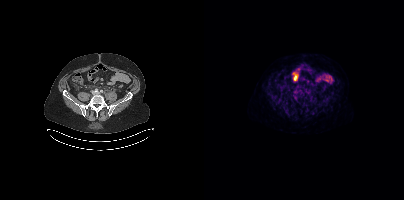
Coordinates are pixels of the whole 404×200 image, on the PET (right) panel. PSMA-avid tumor lesion bounding box (x0, y0)-(x1, y1): (293, 94)-(296, 98).
modality: PSMA PET/CT | tracer: 18F-PSMA | view: axial | PET matrix: 200×200